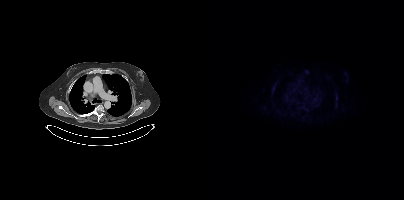
{"image_size":[404,200],"boxes_on":"pet_panel","coord_format":"x0,y0,x1,y1","psma_avid_lesions":false,"modality":"PSMA PET/CT","view":"axial","tracer":"18F"}